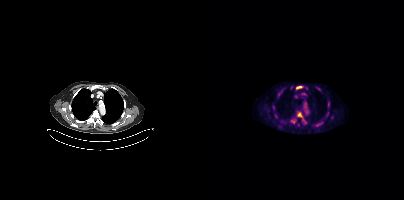
Coordinates are pixels of the whole 404×200 image, on the PET (right) panel. (showing 5 of 7 foci) PSMA-avid tumor lesion bounding box (x0, y0)-(x1, y1): (296, 86)-(303, 89). Small PSMA-avid foci (2 to 4 PET voxels across) near (center x, center y): (299, 114) / (273, 107) / (293, 121) / (318, 88). Paired axial CT (left) and PSMA PET (right), 18F-PSMA tracer. Slice 279 of 373.